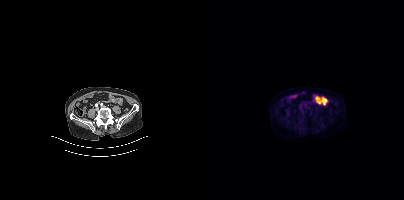
{"modality":"PSMA PET/CT","view":"axial","tracer":"[18F]PSMA-1007","image_size":[404,200],"boxes_on":"pet_panel","coord_format":"x0,y0,x1,y1","partial":true,"lesion_bboxes":[]}